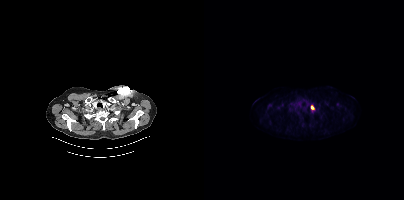
{"modality":"PSMA PET/CT","view":"axial","tracer":"[18F]PSMA-1007","image_size":[404,200],"boxes_on":"pet_panel","coord_format":"x0,y0,x1,y1","lesion_bboxes":[[311,105,314,109]]}